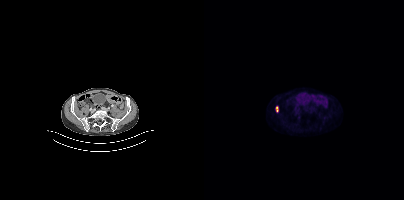
Two-panel axial: CT | PSMA PET, [18F]PSMA-1007 tracer. Slice position z = 50 mm. Coordinates are pixels of the whole 404×200 image, on the PET (right) panel. PSMA-avid tumor lesion bounding box (x1, y1, x2, y2): x1=276 y1=106 x2=278 y2=111.